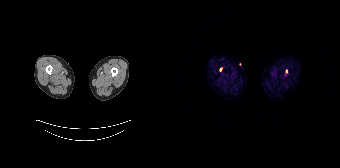
Coordinates are pixels of the whole 340×168 image, on the PET (right) panel. Small PSMA-avid foci (2 to 4 PET voxels across) near (center x, center y): (220, 69); (286, 70). Left: CT. Right: PSMA PET, same axial level, 68Ga-PSMA tracer. Slice 15 of 195. PET matrix 168×168, 4.1 mm in-plane voxel size.